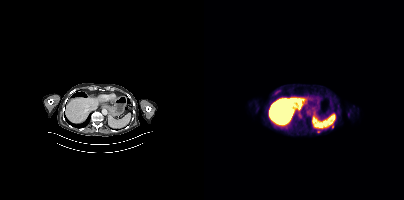
Findings: Coordinates are pixels of the whole 404×200 image, on the PET (right) panel. PSMA-avid tumor lesion bounding box (x0, y0)-(x1, y1): (317, 130)-(321, 132). Small PSMA-avid focus (2 to 4 PET voxels across) near (center x, center y): (332, 126).
- Paired axial CT (left) and PSMA PET (right), 18F-PSMA tracer
- PET matrix 200×200, 4.1 mm in-plane voxel size